Left: CT. Right: PSMA PET, same axial level, 68Ga tracer. Acquired on GE Discovery 690. Slice 67 of 189.
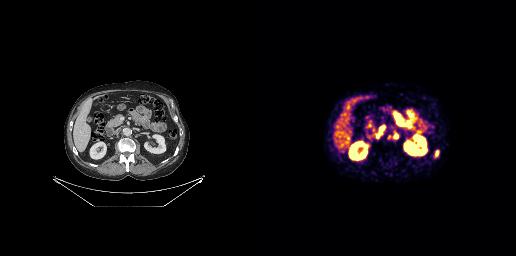
Coordinates are pixels of the whole 516×256 image, on the PET (right) panel. PSMA-avid tumor lesion bounding boxes:
| # | x0 | y0 | x1 | y1 |
|---|---|---|---|---|
| 1 | 377 | 127 | 383 | 137 |
| 2 | 388 | 135 | 398 | 138 |
| 3 | 435 | 150 | 439 | 157 |